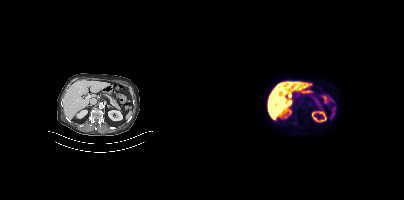
No PSMA-avid tumor lesions on this slice.
modality: PSMA PET/CT | tracer: 18F-PSMA | view: axial